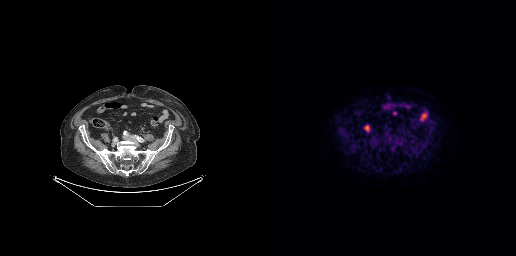
No tumor lesions annotated on this slice.